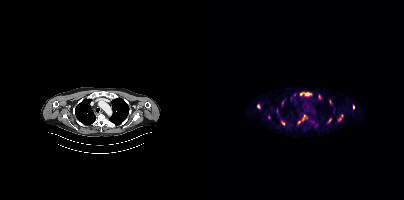
Technique: Paired axial CT (left) and PSMA PET (right), [18F]PSMA-1007 tracer. slice position z = -968 mm. PET matrix 200×200, 4.1 mm in-plane voxel size.
Findings: Coordinates are pixels of the whole 404×200 image, on the PET (right) panel. (showing 12 of 14 foci) PSMA-avid tumor lesion bounding boxes (x0, y0)-(x1, y1): (300, 92)-(311, 95) / (338, 114)-(343, 121) / (281, 121)-(284, 125) / (328, 118)-(331, 122). Small PSMA-avid foci (2 to 4 PET voxels across) near (center x, center y): (298, 122) / (319, 96) / (258, 106) / (353, 107) / (303, 119) / (330, 101) / (282, 102) / (294, 94).